Technique: Paired axial CT (left) and PSMA PET (right), 68Ga-PSMA tracer. acquired on Siemens Biograph 64-4R TruePoint. slice position z = -974 mm.
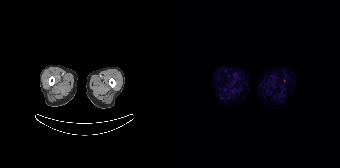
Findings: Only PSMA-avid lesion pieces thinner than 2 PET voxels on this slice (not listed).